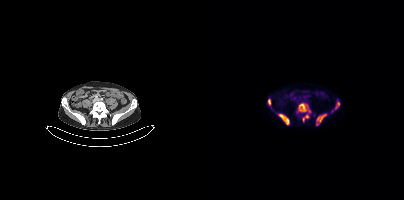
Left: CT. Right: PSMA PET, same axial level, 18F tracer. Slice 118 of 403. Coordinates are pixels of the whole 404×200 image, on the PET (right) panel. PSMA-avid tumor lesion bounding boxes (x0, y0)-(x1, y1): (298, 103)-(310, 112) / (278, 113)-(289, 124) / (316, 114)-(326, 125) / (302, 114)-(309, 121) / (335, 102)-(339, 109) / (268, 98)-(270, 105).